- Paired axial CT (left) and PSMA PET (right), [18F]PSMA-1007 tracer
- acquired on Siemens Biograph mCT Flow 20
- PET matrix 200×200, 4.1 mm in-plane voxel size
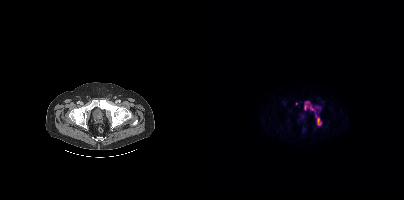
Findings: Coordinates are pixels of the whole 404×200 image, on the PET (right) panel. PSMA-avid tumor lesion bounding boxes (x0, y0)-(x1, y1): (304, 101)-(314, 110) / (316, 116)-(321, 125). Small PSMA-avid focus (2 to 4 PET voxels across) near (center x, center y): (296, 103).